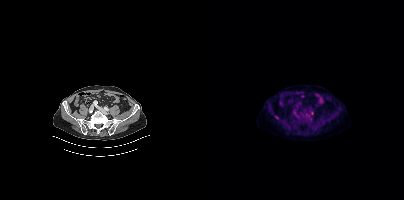
Technique: Two-panel axial: CT | PSMA PET, [18F]PSMA-1007 tracer. PET matrix 200×200, 4.1 mm in-plane voxel size.
Findings: Coordinates are pixels of the whole 404×200 image, on the PET (right) panel. PSMA-avid tumor lesion bounding box (x0,y0,x1,y1): [293,110,296,114]. Small PSMA-avid focus (2 to 4 PET voxels across) near (center x, center y): (312, 113).